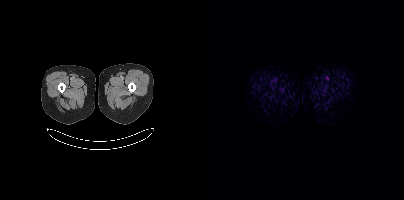
Technique: Left: CT. Right: PSMA PET, same axial level, 18F tracer. acquired on Siemens Biograph mCT Flow 20.
Findings: No PSMA-avid tumor lesions on this slice.